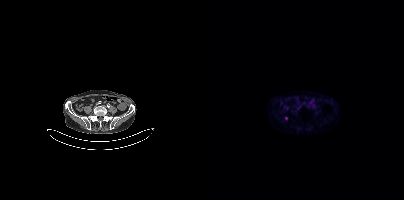
Only PSMA-avid lesion pieces thinner than 2 PET voxels on this slice (not listed).
modality: PSMA PET/CT | tracer: 18F | view: axial